- Paired axial CT (left) and PSMA PET (right), 18F-PSMA tracer
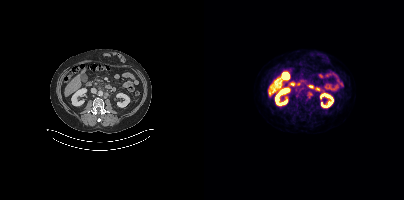
Findings: Coordinates are pixels of the whole 404×200 image, on the PET (right) panel. PSMA-avid tumor lesion bounding box (x0, y0)-(x1, y1): (306, 96)-(311, 100). Small PSMA-avid foci (2 to 4 PET voxels across) near (center x, center y): (297, 95); (309, 91).